- Left: CT. Right: PSMA PET, same axial level, [18F]PSMA-1007 tracer
- slice position z = -194 mm
- a rectangle over the head was blacked out to remove identifiable facial features
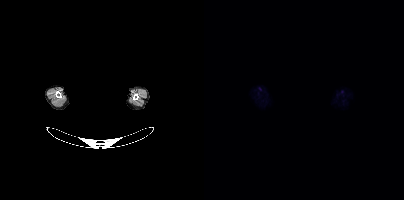
Findings: Negative for PSMA-avid disease on this slice.